modality: PSMA PET/CT | tracer: 18F-PSMA | view: axial
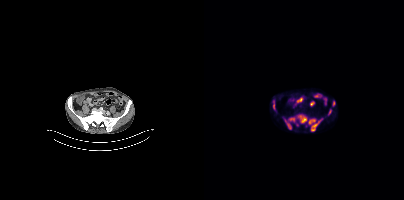
Coordinates are pixels of the whole 404×200 image, on the PET (right) panel. (showing 7 of 8 foci) PSMA-avid tumor lesion bounding boxes (x0, y0)-(x1, y1): (308, 118)-(322, 131) | (298, 115)-(307, 123) | (285, 120)-(291, 129) | (273, 100)-(275, 110) | (289, 117)-(295, 121) | (333, 101)-(334, 105). Small PSMA-avid focus (2 to 4 PET voxels across) near (center x, center y): (330, 111).